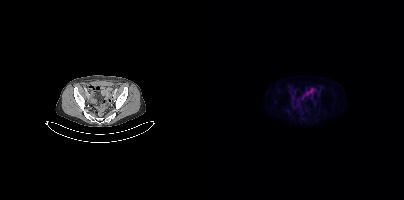
Technique: Paired axial CT (left) and PSMA PET (right), 18F-PSMA tracer. slice position z = -444 mm.
Findings: This slice has no annotated PSMA-avid lesion.